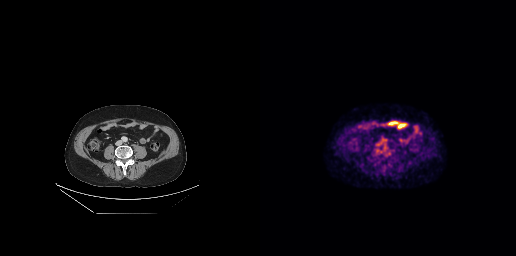
No PSMA-avid tumor lesions on this slice.